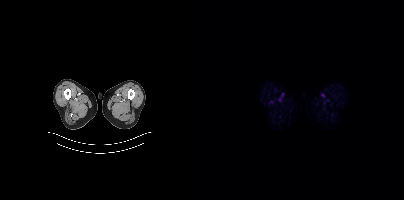
This slice has no annotated PSMA-avid lesion.
modality: PSMA PET/CT | tracer: 18F-PSMA | view: axial